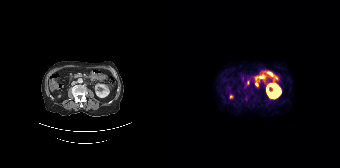
Two-panel axial: CT | PSMA PET, 68Ga-PSMA tracer. Acquired on Siemens Biograph 64-4R TruePoint. PET matrix 168×168, 4.1 mm in-plane voxel size.
Coordinates are pixels of the whole 340×168 image, on the PET (right) panel. PSMA-avid tumor lesion bounding boxes:
| # | x0 | y0 | x1 | y1 |
|---|---|---|---|---|
| 1 | 255 | 80 | 258 | 86 |
Small PSMA-avid focus (2 to 4 PET voxels across) near (center x, center y): (248, 82).